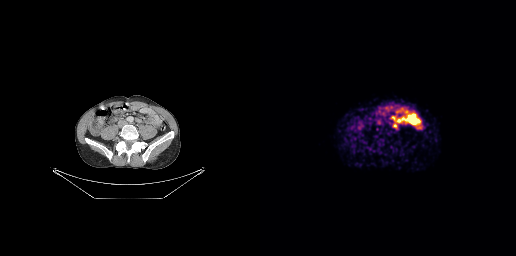
{"modality":"PSMA PET/CT","view":"axial","tracer":"68Ga","image_size":[516,256],"boxes_on":"pet_panel","coord_format":"x0,y0,x1,y1","lesion_bboxes":[[393,124,398,128]]}